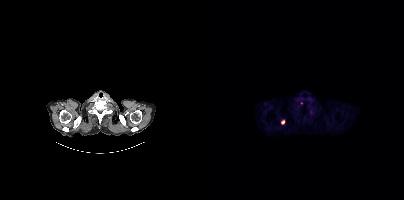
Findings: Coordinates are pixels of the whole 404×200 image, on the PET (right) panel. Small PSMA-avid focus (2 to 4 PET voxels across) near (center x, center y): (283, 122).
Technique: Two-panel axial: CT | PSMA PET, [18F]PSMA-1007 tracer. slice position z = 167 mm.